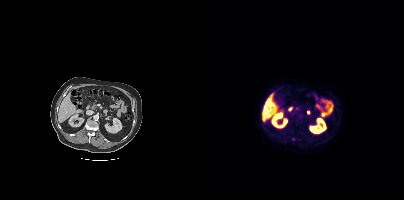
Technique: Two-panel axial: CT | PSMA PET, [18F]PSMA-1007 tracer. PET matrix 200×200, 4.1 mm in-plane voxel size.
Findings: No PSMA-avid tumor lesions on this slice.